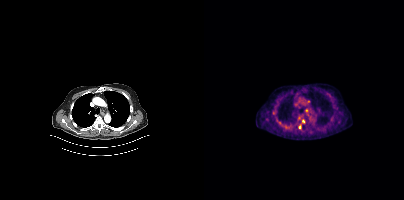
Coordinates are pixels of the whole 404×200 image, on the PET (right) panel. Small PSMA-avid foci (2 to 4 PET voxels across) near (center x, center y): (303, 121), (299, 126), (306, 110), (308, 101).